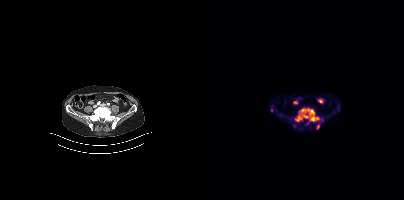
Coordinates are pixels of the whole 404×200 image, on the PET (right) panel. (showing 5 of 6 foci) PSMA-avid tumor lesion bounding boxes (x0,y0,x1,y1): [295,108,319,122]; [316,124,319,129]. Small PSMA-avid foci (2 to 4 PET voxels across) near (center x, center y): (294, 125); (271, 110); (307, 123). Left: CT. Right: PSMA PET, same axial level, 18F tracer. Acquired on Siemens Biograph mCT Flow 20. PET matrix 200×200, 4.1 mm in-plane voxel size.